Left: CT. Right: PSMA PET, same axial level, [18F]PSMA-1007 tracer.
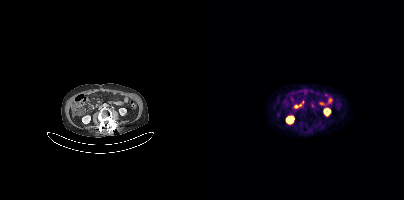
Coordinates are pixels of the whole 404×200 image, on the PET (right) panel. PSMA-avid tumor lesion bounding boxes:
| # | x0 | y0 | x1 | y1 |
|---|---|---|---|---|
| 1 | 311 | 104 | 315 | 107 |